Two-panel axial: CT | PSMA PET, 18F tracer. Slice position z = -1120 mm. PET matrix 168×168, 4.1 mm in-plane voxel size.
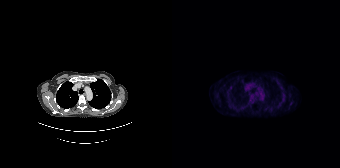
Only PSMA-avid lesion pieces thinner than 2 PET voxels on this slice (not listed).